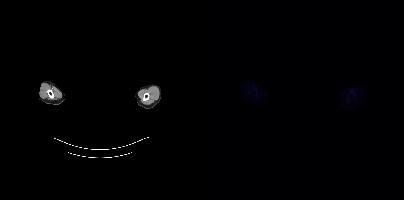
{"modality":"PSMA PET/CT","view":"axial","tracer":"[18F]PSMA-1007","image_size":[404,200],"boxes_on":"pet_panel","coord_format":"x0,y0,x1,y1","psma_avid_lesions":false,"de-identification":"face masked with black rectangle"}